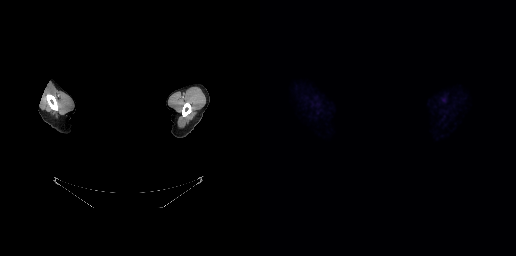
Findings: Negative for PSMA-avid disease on this slice.
- face de-identified by blanking a block of the head
- Left: CT. Right: PSMA PET, same axial level, 18F-PSMA tracer
- slice 253 of 263